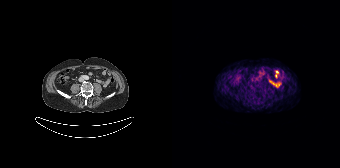
Technique: Paired axial CT (left) and PSMA PET (right), 68Ga tracer. acquired on Siemens Biograph 64-4R TruePoint. slice position z = -566 mm.
Findings: No tumor lesions annotated on this slice.